- Two-panel axial: CT | PSMA PET, 68Ga-PSMA tracer
- acquired on Siemens Biograph 64-4R TruePoint
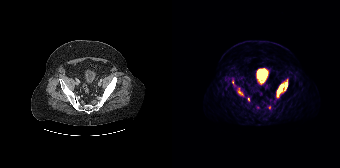
Findings: Coordinates are pixels of the whole 340×168 image, on the PET (right) panel. (showing 3 of 5 foci) PSMA-avid tumor lesion bounding boxes (x0,y0,x1,y1): [277,80,287,96]; [238,88,243,95]. Small PSMA-avid focus (2 to 4 PET voxels across) near (center x, center y): (269, 107).